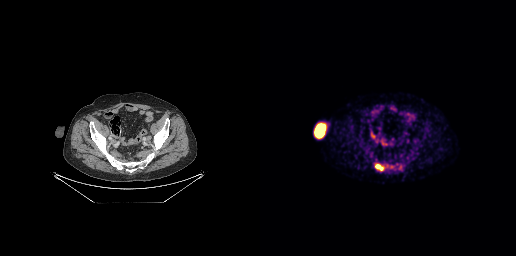
Left: CT. Right: PSMA PET, same axial level, [18F]PSMA-1007 tracer. Slice position z = -763 mm. PET matrix 256×256, 2.7 mm in-plane voxel size.
Coordinates are pixels of the whole 516×256 image, on the PET (right) panel. PSMA-avid tumor lesion bounding boxes (partial; 1 more focus not listed):
| # | x0 | y0 | x1 | y1 |
|---|---|---|---|---|
| 1 | 375 | 163 | 384 | 171 |